modality: PSMA PET/CT | tracer: 18F-PSMA | view: axial | PET matrix: 200×200
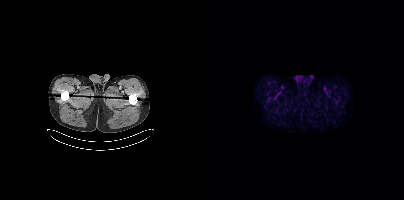
Negative for PSMA-avid disease on this slice.